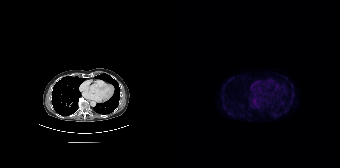
Technique: Left: CT. Right: PSMA PET, same axial level, 18F-PSMA tracer. slice 106 of 165. PET matrix 168×168, 4.1 mm in-plane voxel size.
Findings: No PSMA-avid tumor lesions on this slice.